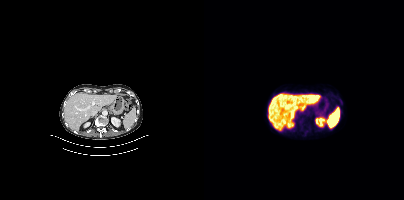
Technique: Paired axial CT (left) and PSMA PET (right), 18F-PSMA tracer. acquired on Siemens Biograph mCT Flow 20. slice position z = -521 mm. PET matrix 200×200, 4.1 mm in-plane voxel size.
Findings: Negative for PSMA-avid disease on this slice.